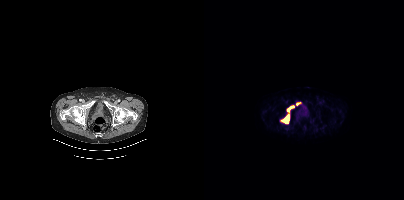
Technique: Paired axial CT (left) and PSMA PET (right), 18F-PSMA tracer. acquired on Siemens Biograph mCT Flow 20. slice 75 of 405.
Findings: Coordinates are pixels of the whole 404×200 image, on the PET (right) panel. (showing 4 of 5 foci) PSMA-avid tumor lesion bounding boxes (x0, y0)-(x1, y1): (282, 114)-(289, 122); (287, 106)-(294, 111). Small PSMA-avid foci (2 to 4 PET voxels across) near (center x, center y): (279, 120); (297, 103).